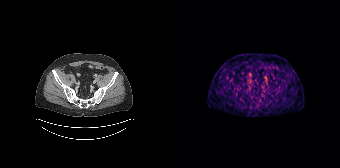
Two-panel axial: CT | PSMA PET, 68Ga tracer. PET matrix 168×168, 4.1 mm in-plane voxel size. No PSMA-avid tumor lesions on this slice.